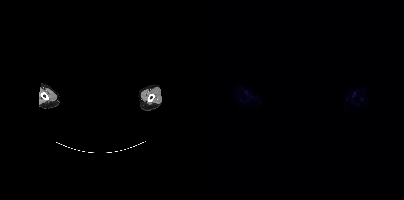
Negative for PSMA-avid disease on this slice.
redaction: rectangular block over head set to black | modality: PSMA PET/CT | tracer: 18F-PSMA | view: axial